- Paired axial CT (left) and PSMA PET (right), 18F tracer
- PET matrix 200×200, 4.1 mm in-plane voxel size
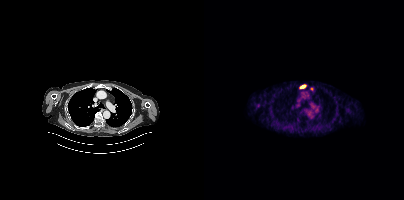
Findings: Coordinates are pixels of the whole 404×200 image, on the PET (right) panel. PSMA-avid tumor lesion bounding box (x0,y0,x1,y1): [300,85,305,88].